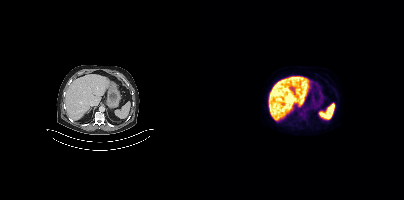
Findings: This slice has no annotated PSMA-avid lesion.
Technique: Two-panel axial: CT | PSMA PET, [18F]PSMA-1007 tracer. PET matrix 200×200, 4.1 mm in-plane voxel size.